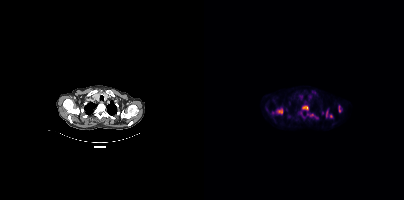
{"modality":"PSMA PET/CT","view":"axial","tracer":"[18F]PSMA-1007","image_size":[404,200],"boxes_on":"pet_panel","coord_format":"x0,y0,x1,y1","partial":true,"lesion_bboxes":[[276,108,282,113],[302,106,308,109],[326,110,327,117],[312,114,317,118]],"small_foci_centers":[[331,116],[272,112]]}